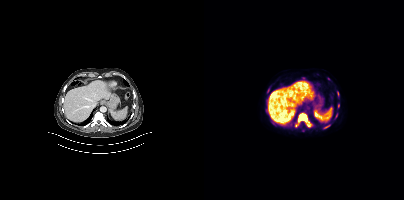
Technique: Left: CT. Right: PSMA PET, same axial level, 18F tracer. acquired on Siemens Biograph mCT Flow 20. slice 243 of 429.
Findings: Coordinates are pixels of the whole 404×200 image, on the PET (right) panel. PSMA-avid tumor lesion bounding boxes (x1, y1, x2, y2): x1=295 y1=114 x2=311 y2=127; x1=324 y1=124 x2=330 y2=128; x1=337 y1=92 x2=338 y2=96. Small PSMA-avid foci (2 to 4 PET voxels across) near (center x, center y): (338, 105); (267, 91); (335, 117).